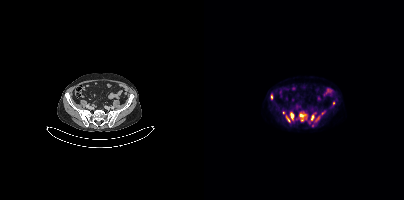
Left: CT. Right: PSMA PET, same axial level, 18F tracer. Coordinates are pixels of the whole 404×200 image, on the PET (right) panel. (showing 7 of 9 foci) PSMA-avid tumor lesion bounding boxes (x0, y0)-(x1, y1): (299, 113)-(306, 121) / (290, 112)-(293, 119) / (311, 115)-(314, 120) / (286, 116)-(290, 121). Small PSMA-avid foci (2 to 4 PET voxels across) near (center x, center y): (271, 96) / (333, 103) / (283, 112).